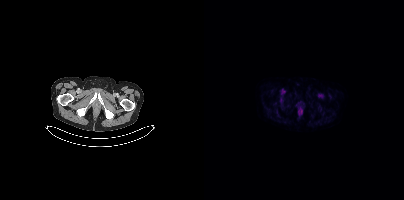
modality: PSMA PET/CT | tracer: [18F]PSMA-1007 | view: axial
This slice has no annotated PSMA-avid lesion.